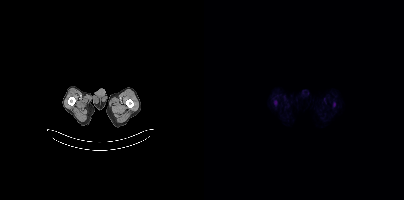
modality: PSMA PET/CT | tracer: 18F | view: axial
No PSMA-avid tumor lesions on this slice.